deidentification: privacy mask over head | modality: PSMA PET/CT | tracer: 68Ga | view: axial | PET matrix: 256×256
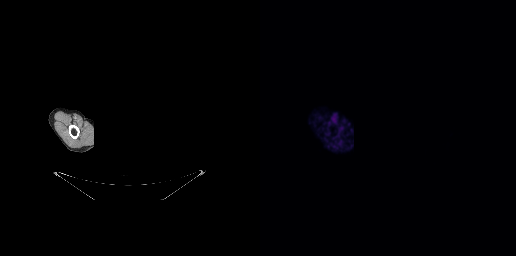
No PSMA-avid tumor lesions on this slice.